- Left: CT. Right: PSMA PET, same axial level, 18F-PSMA tracer
- acquired on Siemens Biograph mCT Flow 20
- PET matrix 200×200, 4.1 mm in-plane voxel size
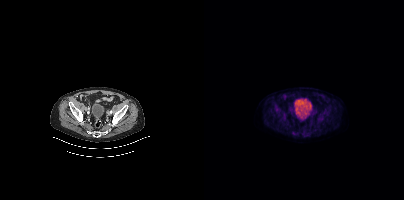
Findings: Negative for PSMA-avid disease on this slice.